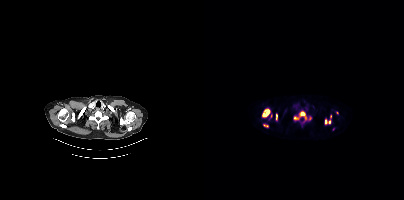
{"modality":"PSMA PET/CT","view":"axial","tracer":"18F","image_size":[404,200],"boxes_on":"pet_panel","coord_format":"x0,y0,x1,y1","partial":true,"lesion_bboxes":[[262,109,269,116],[299,111,306,119],[325,119,330,123],[294,117,298,119],[276,114,277,119]],"small_foci_centers":[[330,116],[265,125]]}